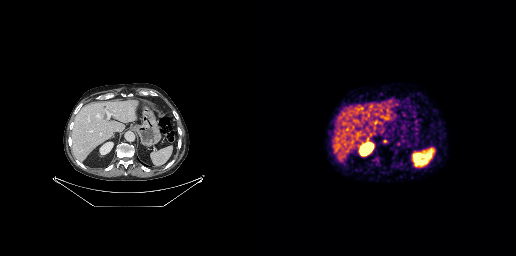
Technique: Paired axial CT (left) and PSMA PET (right), [68Ga]Ga-PSMA-11 tracer. acquired on GE Discovery 690. PET matrix 256×256, 2.7 mm in-plane voxel size.
Findings: Coordinates are pixels of the whole 516×256 image, on the PET (right) panel. Small PSMA-avid foci (2 to 4 PET voxels across) near (center x, center y): (385, 141); (377, 159).